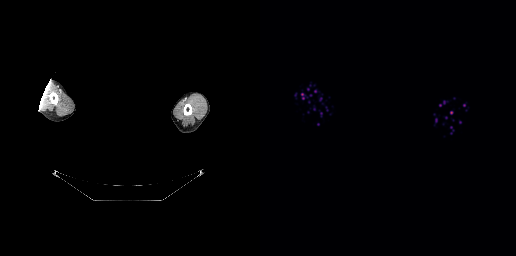
{"modality":"PSMA PET/CT","view":"axial","tracer":"18F-PSMA","image_size":[516,256],"boxes_on":"pet_panel","coord_format":"x0,y0,x1,y1","de-identification":"rectangular block over head set to black","psma_avid_lesions":false}